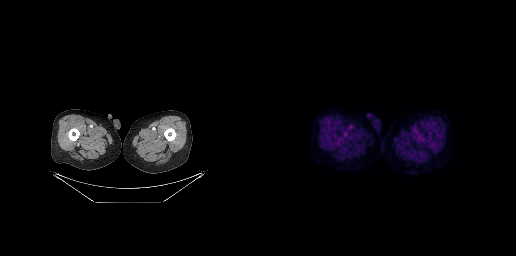
{"modality":"PSMA PET/CT","view":"axial","tracer":"[18F]PSMA-1007","image_size":[516,256],"boxes_on":"pet_panel","coord_format":"x0,y0,x1,y1","psma_avid_lesions":false}